Two-panel axial: CT | PSMA PET, 68Ga-PSMA tracer. PET matrix 168×168, 4.1 mm in-plane voxel size.
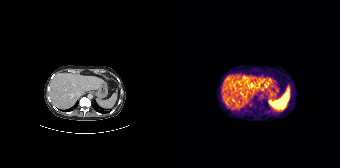
No tumor lesions annotated on this slice.